Technique: Paired axial CT (left) and PSMA PET (right), 18F-PSMA tracer.
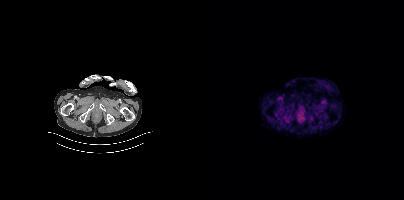
Findings: This slice has no annotated PSMA-avid lesion.